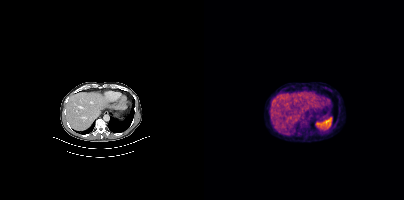
- Two-panel axial: CT | PSMA PET, [18F]PSMA-1007 tracer
- acquired on Siemens Biograph mCT Flow 20
- slice 256 of 448
Findings: Coordinates are pixels of the whole 404×200 image, on the PET (right) panel. PSMA-avid tumor lesion bounding box (x1, y1, x2, y2): x1=300 y1=119 x2=309 y2=125.